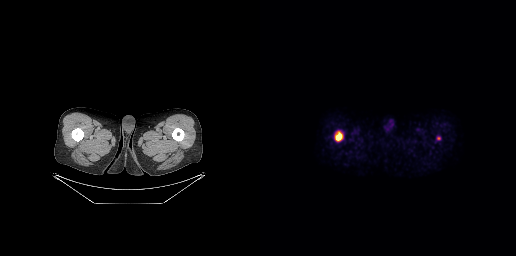
{"modality":"PSMA PET/CT","view":"axial","tracer":"[18F]PSMA-1007","image_size":[516,256],"boxes_on":"pet_panel","coord_format":"x0,y0,x1,y1","lesion_bboxes":[[335,131,342,141]]}